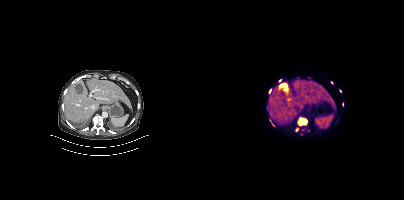
Paired axial CT (left) and PSMA PET (right), 18F-PSMA tracer.
Coordinates are pixels of the whole 404×200 image, on the PET (right) panel. PSMA-avid tumor lesion bounding boxes (partial; 1 more focus not listed):
| # | x0 | y0 | x1 | y1 |
|---|---|---|---|---|
| 1 | 298 | 117 | 307 | 125 |
| 2 | 269 | 89 | 271 | 93 |
Small PSMA-avid foci (2 to 4 PET voxels across) near (center x, center y): (297, 129); (273, 124); (280, 80); (331, 82); (340, 91).